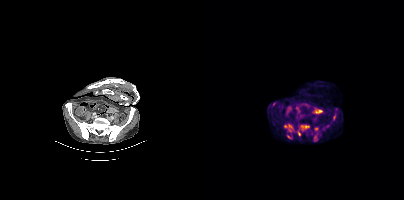
Findings: Coordinates are pixels of the whole 404×200 image, on the PET (right) panel. PSMA-avid tumor lesion bounding boxes (x0, y0)-(x1, y1): (300, 125)-(309, 130) / (289, 125)-(294, 132) / (314, 135)-(317, 141) / (297, 129)-(300, 136) / (333, 115)-(335, 120) / (325, 125)-(328, 129) / (272, 102)-(275, 106). Small PSMA-avid foci (2 to 4 PET voxels across) near (center x, center y): (316, 128) / (285, 126) / (289, 137).
Technique: Left: CT. Right: PSMA PET, same axial level, 18F-PSMA tracer. acquired on Siemens Biograph mCT Flow 20. PET matrix 200×200, 4.1 mm in-plane voxel size.